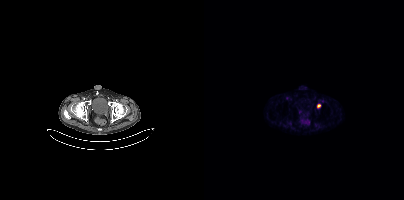
Technique: Two-panel axial: CT | PSMA PET, [18F]PSMA-1007 tracer. slice 61 of 385. PET matrix 200×200, 4.1 mm in-plane voxel size.
Findings: Coordinates are pixels of the whole 404×200 image, on the PET (right) panel. PSMA-avid tumor lesion bounding box (x0,y0,x1,y1): [317,104,320,108].